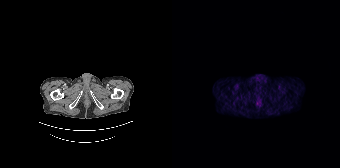
Findings: This slice has no annotated PSMA-avid lesion.
Technique: Left: CT. Right: PSMA PET, same axial level, [68Ga]Ga-PSMA-11 tracer. acquired on Siemens Biograph 64-4R TruePoint. PET matrix 168×168, 4.1 mm in-plane voxel size.